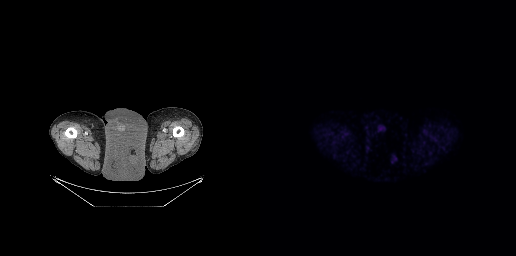
{"modality":"PSMA PET/CT","view":"axial","tracer":"18F-PSMA","image_size":[516,256],"boxes_on":"pet_panel","coord_format":"x0,y0,x1,y1","psma_avid_lesions":false}